Technique: Paired axial CT (left) and PSMA PET (right), 18F tracer. slice 39 of 135.
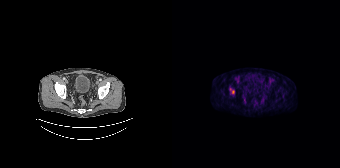
Findings: Coordinates are pixels of the whole 340×168 image, on the PET (right) panel. PSMA-avid tumor lesion bounding box (x1, y1, x2, y2): x1=230 y1=88 x2=234 y2=94.